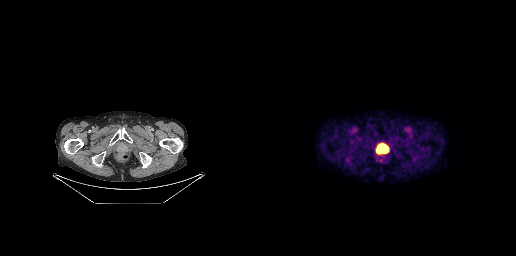
Coordinates are pixels of the whole 516×256 image, on the PET (right) panel. PSMA-avid tumor lesion bounding box (x0, y0)-(x1, y1): (376, 143)-(388, 153).